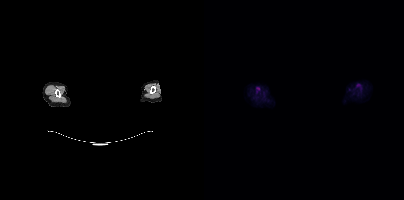
{"image_size":[404,200],"boxes_on":"pet_panel","coord_format":"x0,y0,x1,y1","psma_avid_lesions":false,"modality":"PSMA PET/CT","view":"axial","tracer":"[18F]PSMA-1007","redaction":"head region blacked out before release"}